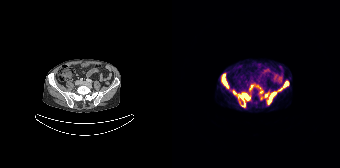
modality: PSMA PET/CT | tracer: [68Ga]Ga-PSMA-11 | view: axial
Coordinates are pixels of the whole 340×168 image, on the PET (right) panel. (showing 9 of 12 foci) PSMA-avid tumor lesion bounding boxes (x1, y1, x2, y2): x1=239 y1=93 x2=249 y2=106 | x1=268 y1=92 x2=276 y2=103 | x1=222 y1=81 x2=228 y2=87 | x1=284 y1=82 x2=288 y2=86 | x1=222 y1=74 x2=225 y2=79 | x1=250 y1=85 x2=253 y2=89. Small PSMA-avid foci (2 to 4 PET voxels across) near (center x, center y): (266, 95) | (280, 89) | (234, 92).